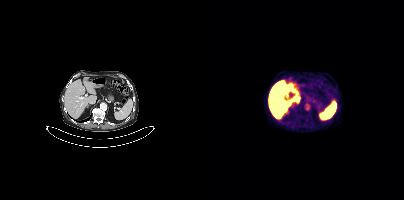
Findings: This slice has no annotated PSMA-avid lesion.
Technique: Two-panel axial: CT | PSMA PET, [18F]PSMA-1007 tracer. acquired on Siemens Biograph mCT Flow 20.